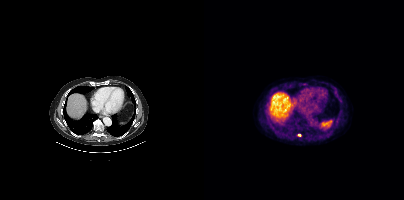
Left: CT. Right: PSMA PET, same axial level, [18F]PSMA-1007 tracer. Coordinates are pixels of the whole 404×200 image, on the PET (right) panel. Small PSMA-avid focus (2 to 4 PET voxels across) near (center x, center y): (299, 134).